- Left: CT. Right: PSMA PET, same axial level, 18F-PSMA tracer
- acquired on Siemens Biograph mCT Flow 20
- slice position z = -1507 mm
- PET matrix 200×200, 4.1 mm in-plane voxel size
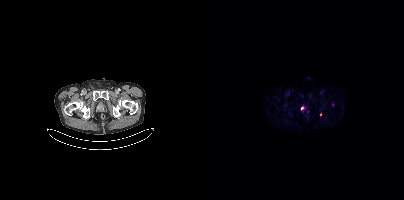
Findings: Coordinates are pixels of the whole 404×200 image, on the PET (right) panel. (showing 3 of 4 foci) Small PSMA-avid foci (2 to 4 PET voxels across) near (center x, center y): (302, 108) (307, 111) (320, 114).